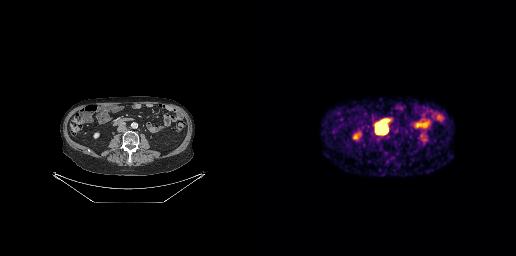
Coordinates are pixels of the whole 516×256 image, on the PET (right) panel. PSMA-avid tumor lesion bounding box (x1, y1, x2, y2): x1=377 y1=125 x2=385 y2=132.